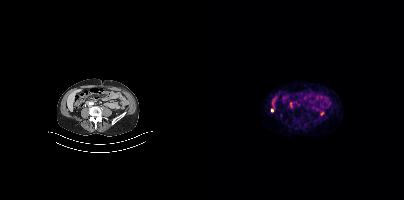
- Left: CT. Right: PSMA PET, same axial level, 68Ga tracer
- PET matrix 200×200, 4.1 mm in-plane voxel size
Findings: Coordinates are pixels of the whole 404×200 image, on the PET (right) panel. (showing 1 of 2 foci) PSMA-avid tumor lesion bounding box (x0, y0)-(x1, y1): (290, 103)-(292, 107).